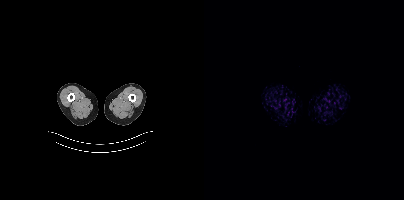
No tumor lesions annotated on this slice.
modality: PSMA PET/CT | tracer: 18F | view: axial